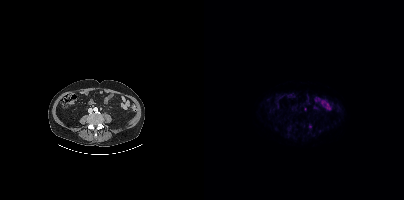
{"image_size":[404,200],"boxes_on":"pet_panel","coord_format":"x0,y0,x1,y1","partial":true,"lesion_bboxes":[],"modality":"PSMA PET/CT","view":"axial","tracer":"[18F]PSMA-1007"}